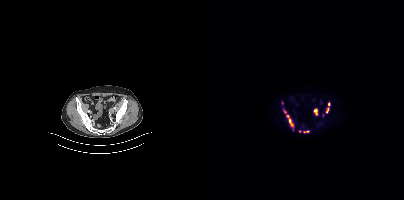
Paired axial CT (left) and PSMA PET (right), 18F tracer. PET matrix 200×200, 4.1 mm in-plane voxel size. Coordinates are pixels of the whole 404×200 image, on the PET (right) panel. (showing 6 of 8 foci) PSMA-avid tumor lesion bounding boxes (x1, y1, x2, y2): x1=283 y1=107 x2=293 y2=127 | x1=314 y1=109 x2=317 y2=114 | x1=304 y1=131 x2=309 y2=132 | x1=326 y1=108 x2=328 y2=112. Small PSMA-avid foci (2 to 4 PET voxels across) near (center x, center y): (328, 104) | (282, 103).